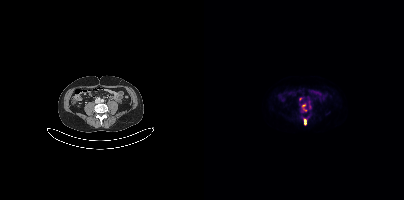
Coordinates are pixels of the whole 404×200 image, on the PET (right) panel. (showing 3 of 5 foci) PSMA-avid tumor lesion bounding box (x0, y0)-(x1, y1): (304, 118)-(306, 124). Small PSMA-avid foci (2 to 4 PET voxels across) near (center x, center y): (300, 99) / (303, 105).